- Paired axial CT (left) and PSMA PET (right), 18F tracer
- PET matrix 168×168, 4.1 mm in-plane voxel size
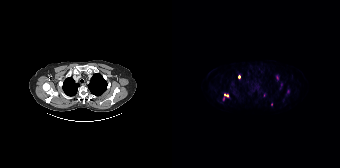
Findings: Coordinates are pixels of the whole 340×168 image, on the PET (right) panel. (showing 4 of 7 foci) PSMA-avid tumor lesion bounding box (x1, y1, x2, y2): x1=224 y1=94 x2=228 y2=97. Small PSMA-avid foci (2 to 4 PET voxels across) near (center x, center y): (288, 91) | (239, 76) | (271, 104).